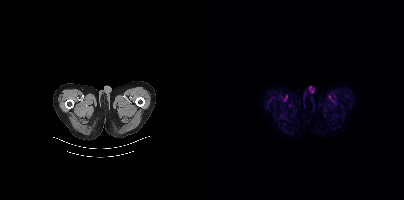
No PSMA-avid tumor lesions on this slice.
modality: PSMA PET/CT | tracer: 18F | view: axial | PET matrix: 200×200